modality: PSMA PET/CT | tracer: 18F-PSMA | view: axial | PET matrix: 168×168 | redaction: rectangular block over head set to black
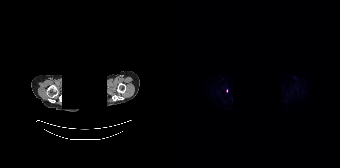
Coordinates are pixels of the whole 340×168 image, on the PET (right) panel. Small PSMA-avid focus (2 to 4 PET voxels across) near (center x, center y): (226, 90).